modality: PSMA PET/CT | tracer: [18F]PSMA-1007 | view: axial
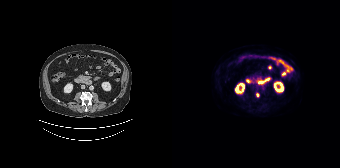
Coordinates are pixels of the whole 340×168 image, on the PET (right) panel. Small PSMA-avid focus (2 to 4 PET voxels across) near (center x, center y): (257, 95).